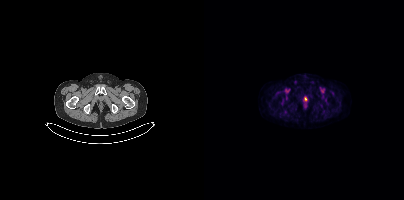
Left: CT. Right: PSMA PET, same axial level, 18F-PSMA tracer. Slice position z = -1534 mm. Coordinates are pixels of the whole 404×200 image, on the PET (right) panel. Small PSMA-avid focus (2 to 4 PET voxels across) near (center x, center y): (305, 98).